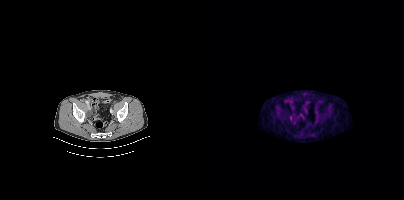
Coordinates are pixels of the whole 404×200 image, on the PET (right) panel. PSMA-avid tumor lesion bounding box (x1, y1, x2, y2): x1=288 y1=116 x2=292 y2=120. Small PSMA-avid focus (2 to 4 PET voxels across) near (center x, center y): (316, 116). Left: CT. Right: PSMA PET, same axial level, [18F]PSMA-1007 tracer. Acquired on Siemens Biograph mCT Flow 20. PET matrix 200×200, 4.1 mm in-plane voxel size.